Technique: Paired axial CT (left) and PSMA PET (right), 18F tracer. acquired on Siemens Biograph mCT Flow 20. slice position z = -1507 mm. PET matrix 200×200, 4.1 mm in-plane voxel size.
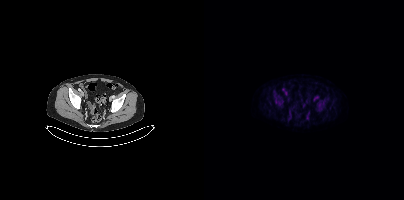
Findings: Only PSMA-avid lesion pieces thinner than 2 PET voxels on this slice (not listed).